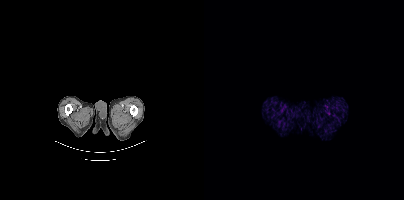
Technique: Left: CT. Right: PSMA PET, same axial level, 18F tracer. slice 5 of 403. PET matrix 200×200, 4.1 mm in-plane voxel size.
Findings: This slice has no annotated PSMA-avid lesion.